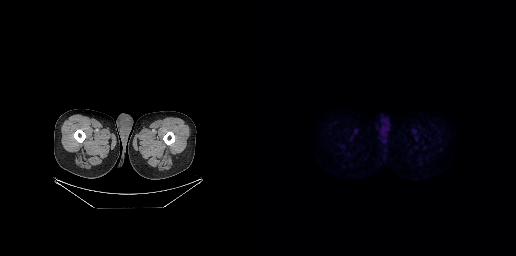
- Left: CT. Right: PSMA PET, same axial level, 18F tracer
- acquired on GE Discovery 690
Findings: No tumor lesions annotated on this slice.